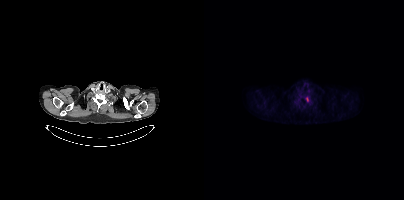
Coordinates are pixels of the whole 404×200 image, on the PET (right) panel. PSMA-avid tumor lesion bounding box (x0, y0)-(x1, y1): (305, 96)-(309, 102).